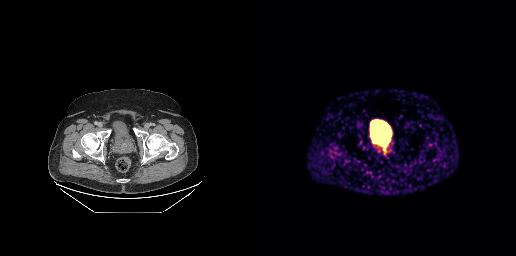
Coordinates are pixels of the whole 516×256 image, on the PET (right) panel. PSMA-avid tumor lesion bounding boxes:
| # | x0 | y0 | x1 | y1 |
|---|---|---|---|---|
| 1 | 372 | 134 | 389 | 154 |
Paired axial CT (left) and PSMA PET (right), 68Ga-PSMA tracer. PET matrix 256×256, 2.7 mm in-plane voxel size.